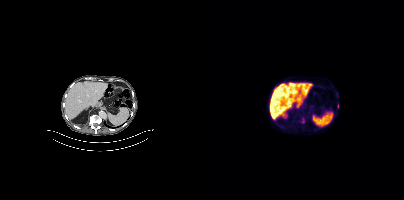
Left: CT. Right: PSMA PET, same axial level, 18F-PSMA tracer. Acquired on Siemens Biograph mCT Flow 20. Slice 200 of 375. PET matrix 200×200, 4.1 mm in-plane voxel size. Coordinates are pixels of the whole 404×200 image, on the PET (right) panel. (showing 1 of 2 foci) Small PSMA-avid focus (2 to 4 PET voxels across) near (center x, center y): (337, 105).